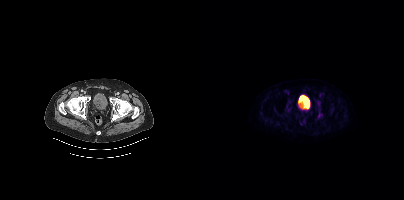
modality: PSMA PET/CT | tracer: [18F]PSMA-1007 | view: axial
Coordinates are pixels of the whole 404×200 image, on the PET (right) panel. PSMA-avid tumor lesion bounding boxes (x0, y0)-(x1, y1): (285, 101)-(292, 112) | (315, 100)-(320, 105) | (318, 113)-(322, 118).